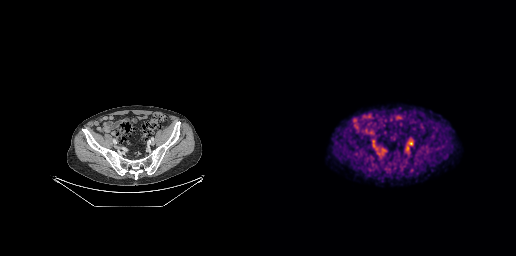
This slice has no annotated PSMA-avid lesion.